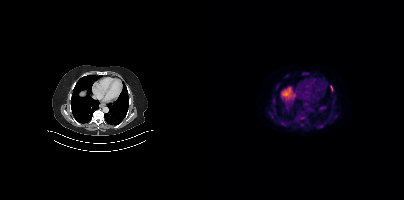
- Two-panel axial: CT | PSMA PET, 18F-PSMA tracer
- acquired on Siemens Biograph mCT Flow 20
- slice position z = -566 mm
- PET matrix 200×200, 4.1 mm in-plane voxel size
Findings: Negative for PSMA-avid disease on this slice.